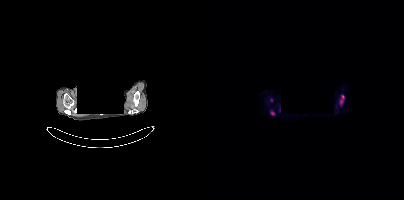
Findings: Coordinates are pixels of the whole 404×200 image, on the PET (right) panel. (showing 2 of 3 foci) PSMA-avid tumor lesion bounding box (x0,y0,x1,y1): [340,95,344,104]. Small PSMA-avid focus (2 to 4 PET voxels across) near (center x, center y): (272, 113).
Technique: Two-panel axial: CT | PSMA PET, 18F tracer. acquired on Siemens Biograph mCT Flow 20. slice position z = -488 mm. PET matrix 200×200, 4.1 mm in-plane voxel size.
Note: The face region was removed for patient privacy by blanking a rectangle over the head.